Technique: Two-panel axial: CT | PSMA PET, 68Ga-PSMA tracer. acquired on Siemens Biograph mCT Flow 20. PET matrix 200×200, 4.1 mm in-plane voxel size.
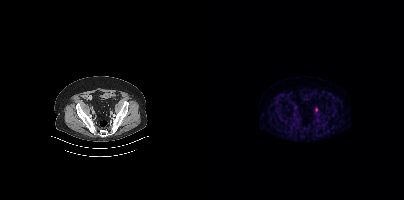
Findings: Coordinates are pixels of the whole 404×200 image, on the PET (right) panel. Small PSMA-avid focus (2 to 4 PET voxels across) near (center x, center y): (316, 109).